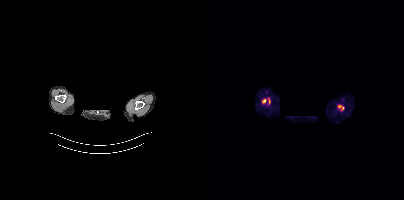
{"modality":"PSMA PET/CT","view":"axial","tracer":"18F-PSMA","image_size":[404,200],"boxes_on":"pet_panel","coord_format":"x0,y0,x1,y1","psma_avid_lesions":false,"de-identification":"rectangular block over head set to black"}